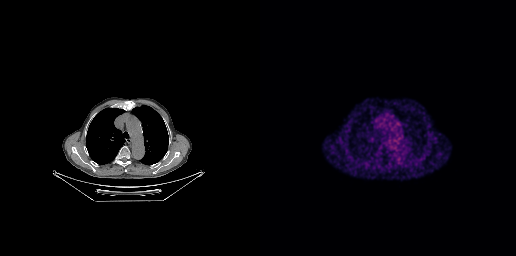
modality: PSMA PET/CT | tracer: 68Ga | view: axial | PET matrix: 256×256
Negative for PSMA-avid disease on this slice.